- Paired axial CT (left) and PSMA PET (right), [18F]PSMA-1007 tracer
- acquired on Siemens Biograph mCT Flow 20
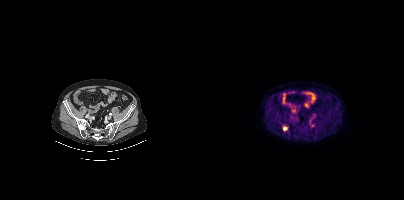
Findings: Coordinates are pixels of the whole 404×200 image, on the PET (right) panel. PSMA-avid tumor lesion bounding box (x0,y0,x1,y1): [283,126,287,131].